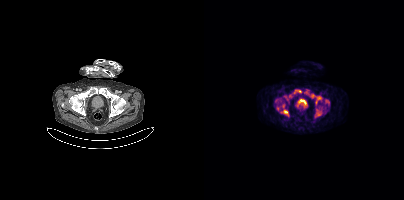
Coordinates are pixels of the whole 404×200 image, on the PET (right) panel. PSMA-avid tumor lesion bounding boxes (partial; 3 more foci not listed):
| # | x0 | y0 | x1 | y1 |
|---|---|---|---|---|
| 1 | 283 | 93 | 293 | 101 |
| 2 | 281 | 109 | 288 | 115 |
| 3 | 316 | 96 | 321 | 103 |
| 4 | 296 | 89 | 301 | 93 |
Small PSMA-avid foci (2 to 4 PET voxels across) near (center x, center y): (318, 113); (283, 106); (277, 108).
Left: CT. Right: PSMA PET, same axial level, 18F tracer. Slice position z = -256 mm. PET matrix 200×200, 4.1 mm in-plane voxel size.